Technique: Two-panel axial: CT | PSMA PET, 68Ga tracer. slice position z = -1696 mm. PET matrix 168×168, 4.1 mm in-plane voxel size.
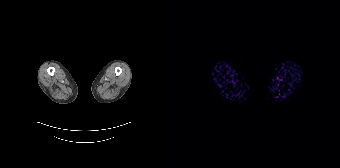
Findings: No tumor lesions annotated on this slice.